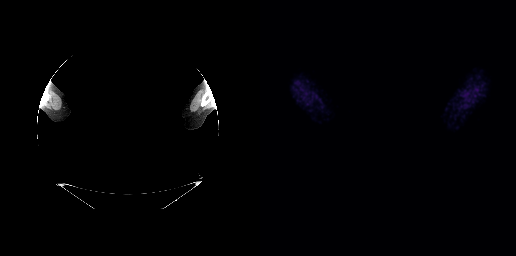
Privacy masking over the head, with the pixels inside a rectangle set to black.
Negative for PSMA-avid disease on this slice.